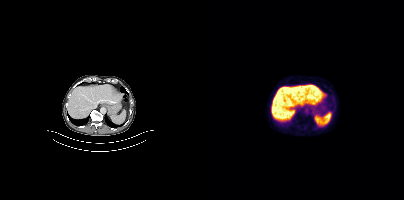
Negative for PSMA-avid disease on this slice.